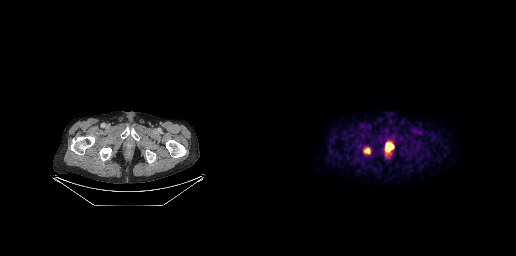
- Paired axial CT (left) and PSMA PET (right), [18F]PSMA-1007 tracer
- slice position z = -896 mm
Findings: Coordinates are pixels of the whole 516×256 image, on the PET (right) panel. PSMA-avid tumor lesion bounding boxes (x0, y0)-(x1, y1): (363, 147)-(370, 154) | (387, 144)-(392, 148).